Two-panel axial: CT | PSMA PET, 18F tracer. Acquired on Siemens Biograph mCT Flow 20.
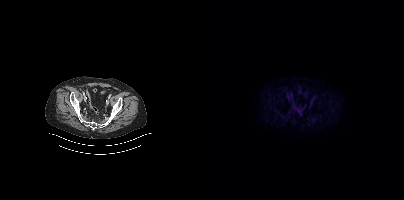
No tumor lesions annotated on this slice.